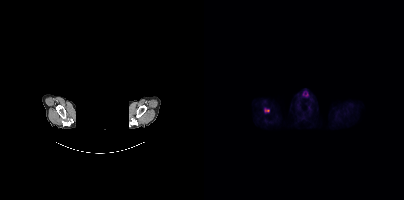
{"modality":"PSMA PET/CT","view":"axial","tracer":"18F-PSMA","image_size":[404,200],"boxes_on":"pet_panel","coord_format":"x0,y0,x1,y1","de-identification":"head region blacked out before release","lesion_bboxes":[[265,109,269,111]]}